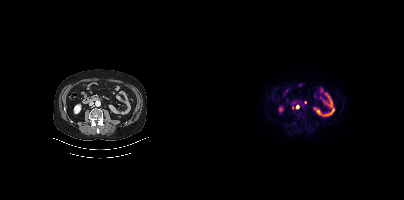
Coordinates are pixels of the whole 404×200 image, on the PET (right) panel. (showing 3 of 4 foci) Small PSMA-avid foci (2 to 4 PET voxels across) near (center x, center y): (305, 102); (292, 107); (297, 107).